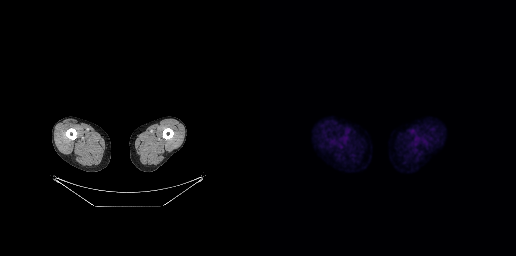
{"modality":"PSMA PET/CT","view":"axial","tracer":"[18F]PSMA-1007","image_size":[516,256],"boxes_on":"pet_panel","coord_format":"x0,y0,x1,y1","psma_avid_lesions":false}